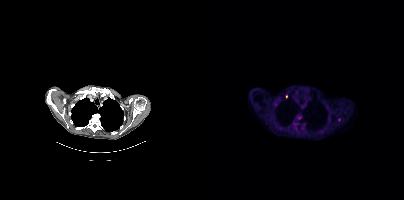
modality: PSMA PET/CT | tracer: 18F | view: axial | PET matrix: 200×200
Coordinates are pixels of the whole 404×200 image, on the PET (right) panel. (showing 1 of 3 foci) Small PSMA-avid focus (2 to 4 PET voxels across) near (center x, center y): (286, 96).